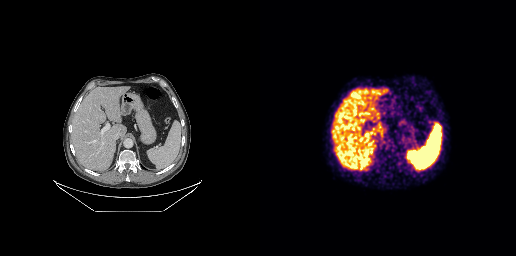
Left: CT. Right: PSMA PET, same axial level, 68Ga tracer. Negative for PSMA-avid disease on this slice.